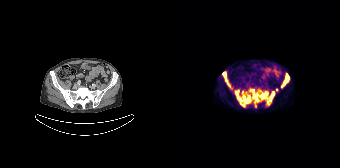
{"modality":"PSMA PET/CT","view":"axial","tracer":"[68Ga]Ga-PSMA-11","image_size":[340,168],"boxes_on":"pet_panel","coord_format":"x0,y0,x1,y1","partial":true,"lesion_bboxes":[[235,90,250,106],[259,92,267,99],[267,92,274,104],[222,72,230,86],[252,90,258,99],[284,74,288,84]],"small_foci_centers":[[277,89],[257,100]]}